Left: CT. Right: PSMA PET, same axial level, 18F-PSMA tracer. PET matrix 200×200, 4.1 mm in-plane voxel size.
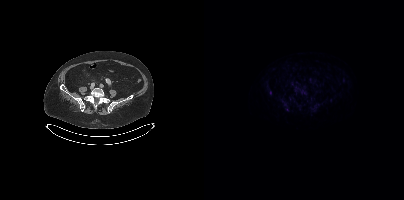
Only PSMA-avid lesion pieces thinner than 2 PET voxels on this slice (not listed).